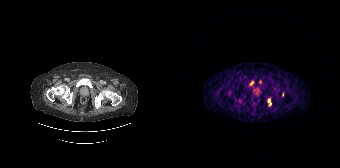
Coordinates are pixels of the whole 340×168 image, on the PET (right) panel. Small PSMA-avid foci (2 to 4 PET voxels across) near (center x, center y): (260, 81); (282, 94); (268, 100); (251, 83); (270, 103).